- Two-panel axial: CT | PSMA PET, [18F]PSMA-1007 tracer
- slice position z = -1358 mm
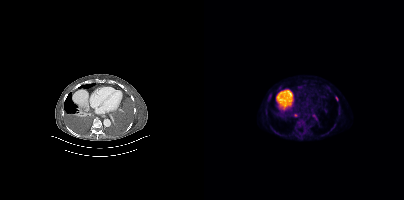
Findings: Coordinates are pixels of the whole 404×200 image, on the PET (right) panel. PSMA-avid tumor lesion bounding box (x0, y0)-(x1, y1): (312, 114)-(317, 121). Small PSMA-avid foci (2 to 4 PET voxels across) near (center x, center y): (295, 115) | (299, 87) | (336, 98) | (269, 95).